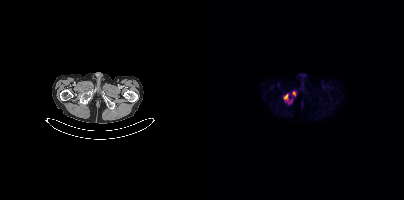
Coordinates are pixels of the whole 404×200 image, on the PET (right) panel. PSMA-avid tumor lesion bounding boxes (x0, y0)-(x1, y1): (284, 94)-(291, 103) / (292, 91)-(295, 95).